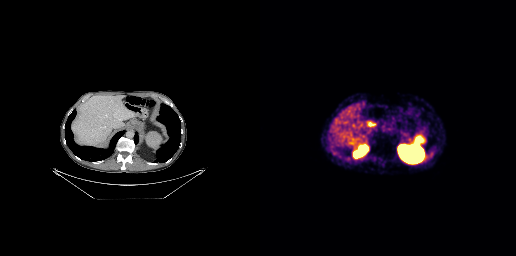
{"modality":"PSMA PET/CT","view":"axial","tracer":"68Ga","image_size":[516,256],"boxes_on":"pet_panel","coord_format":"x0,y0,x1,y1","psma_avid_lesions":false}